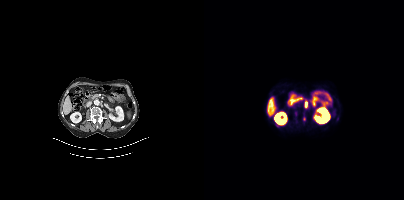
Coordinates are pixels of the whole 404×200 image, on the PET (right) panel. (showing 1 of 2 foci) PSMA-avid tumor lesion bounding box (x1, y1, x2, y2): x1=305 y1=103 x2=307 y2=107.